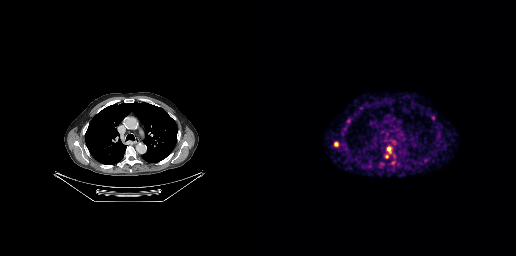
modality: PSMA PET/CT | tracer: 68Ga-PSMA | view: axial | PET matrix: 256×256
Coordinates are pixels of the whole 516×256 image, on the PET (right) panel. (showing 8 of 9 foci) PSMA-avid tumor lesion bounding boxes (x0,y0,x1,y1): [387,148,391,153]; [431,116,435,120]; [347,119,350,123]; [334,142,337,146]. Small PSMA-avid foci (2 to 4 PET voxels across) near (center x, center y): (393, 162); (370, 166); (387, 157); (425, 160).